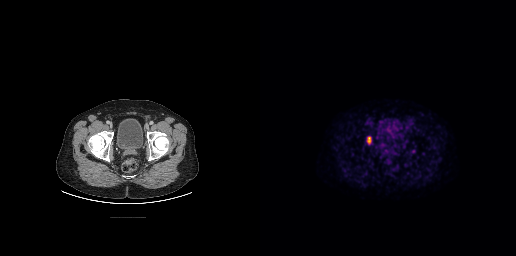
Left: CT. Right: PSMA PET, same axial level, [18F]PSMA-1007 tracer. PET matrix 256×256, 2.7 mm in-plane voxel size. Coordinates are pixels of the whole 516×256 image, on the PET (right) panel. PSMA-avid tumor lesion bounding box (x0, y0)-(x1, y1): (367, 136)-(371, 144).